Left: CT. Right: PSMA PET, same axial level, [18F]PSMA-1007 tracer. Slice 193 of 263.
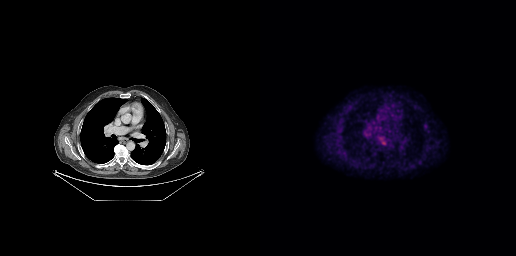
Coordinates are pixels of the whole 516×256 image, on the PET (right) panel. Small PSMA-avid focus (2 to 4 PET voxels across) near (center x, center y): (383, 143).